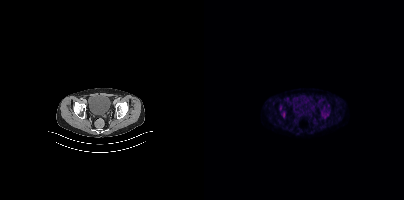
No PSMA-avid tumor lesions on this slice. Two-panel axial: CT | PSMA PET, [18F]PSMA-1007 tracer. Acquired on Siemens Biograph mCT Flow 20. PET matrix 200×200, 4.1 mm in-plane voxel size.